- Two-panel axial: CT | PSMA PET, 18F-PSMA tracer
- acquired on Siemens Biograph 64-4R TruePoint
- PET matrix 168×168, 4.1 mm in-plane voxel size
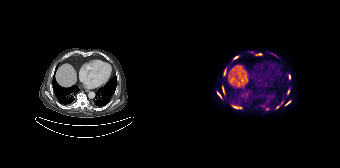
Findings: Coordinates are pixels of the whole 340×168 image, on the PET (right) panel. PSMA-avid tumor lesion bounding boxes (x0,y0,x1,y1): [231,105,241,108] [217,91,221,98] [222,86,224,94] [223,69,226,75] [289,74,290,78] [285,101,290,105]. Small PSMA-avid foci (2 to 4 PET voxels across) near (center x, center y): (288, 91) (277, 107) (235, 57) (260, 53) (281, 103) (267, 108).